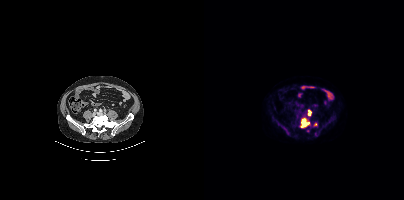
Findings: Coordinates are pixels of the whole 404×200 image, on the PET (right) panel. PSMA-avid tumor lesion bounding boxes (x0,y0,x1,y1): [300,118,309,127]; [308,110,311,115]. Small PSMA-avid focus (2 to 4 PET voxels across) near (center x, center y): (315, 124).
- Two-panel axial: CT | PSMA PET, [18F]PSMA-1007 tracer
- PET matrix 200×200, 4.1 mm in-plane voxel size